Paired axial CT (left) and PSMA PET (right), 18F-PSMA tracer.
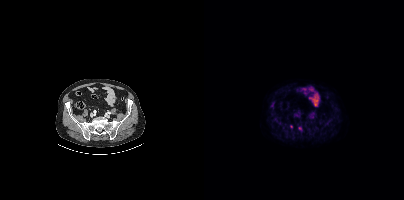
Coordinates are pixels of the whole 404×200 image, on the PET (right) panel. (showing 1 of 2 foci) Small PSMA-avid focus (2 to 4 PET voxels across) near (center x, center y): (299, 128).